modality: PSMA PET/CT | tracer: 18F-PSMA | view: axial | PET matrix: 200×200
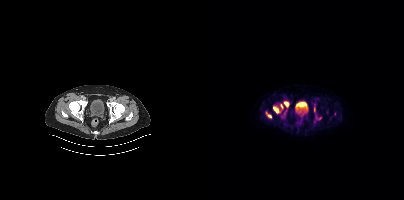
Coordinates are pixels of the whole 404×200 image, on the PET (right) panel. PSMA-avid tumor lesion bounding boxes (x0,y0,x1,y1): [284,102,288,106]; [273,107,278,112]. Small PSMA-avid foci (2 to 4 PET voxels across) near (center x, center y): (270, 116); (281, 106).